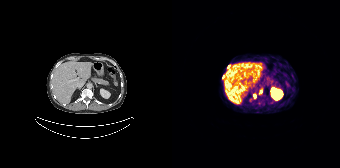
Coordinates are pixels of the whole 340×168 image, on the PET (right) panel. PSMA-avid tumor lesion bounding box (x0, y0)-(x1, y1): (253, 94)-(255, 98). Small PSMA-avid foci (2 to 4 PET voxels across) near (center x, center y): (228, 66); (223, 76); (260, 91).
modality: PSMA PET/CT | tracer: 68Ga-PSMA | view: axial